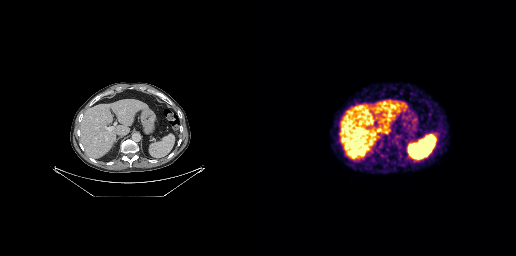
Technique: Left: CT. Right: PSMA PET, same axial level, [68Ga]Ga-PSMA-11 tracer.
Findings: Coordinates are pixels of the whole 516×256 image, on the PET (right) panel. Small PSMA-avid focus (2 to 4 PET voxels across) near (center x, center y): (435, 134).